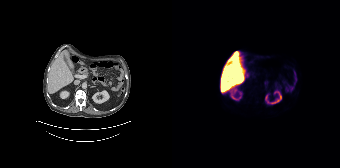
modality: PSMA PET/CT | tracer: 18F | view: axial
No PSMA-avid tumor lesions on this slice.